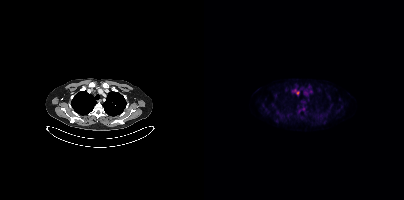
Two-panel axial: CT | PSMA PET, 18F-PSMA tracer. Acquired on Siemens Biograph mCT Flow 20. Slice position z = -1013 mm.
Coordinates are pixels of the whole 404×200 image, on the PET (right) panel. PSMA-avid tumor lesion bounding boxes (partial; 1 more focus not listed):
| # | x0 | y0 | x1 | y1 |
|---|---|---|---|---|
| 1 | 293 | 89 | 299 | 94 |
Small PSMA-avid focus (2 to 4 PET voxels across) near (center x, center y): (303, 109).